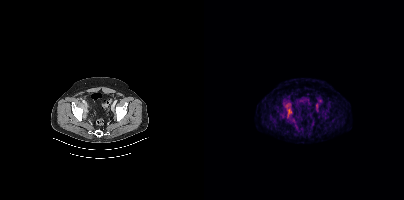
modality: PSMA PET/CT | tracer: 18F | view: axial | PET matrix: 200×200
Coordinates are pixels of the whole 404×200 image, on the PET (right) panel. (showing 1 of 2 foci) PSMA-avid tumor lesion bounding box (x0, y0)-(x1, y1): (288, 109)-(291, 116).